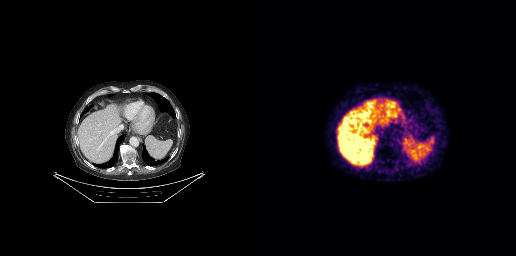
No PSMA-avid tumor lesions on this slice.